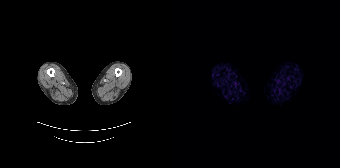
{"modality":"PSMA PET/CT","view":"axial","tracer":"68Ga-PSMA","image_size":[340,168],"boxes_on":"pet_panel","coord_format":"x0,y0,x1,y1","psma_avid_lesions":false}